Technique: Left: CT. Right: PSMA PET, same axial level, [68Ga]Ga-PSMA-11 tracer. slice 67 of 429. PET matrix 200×200, 4.1 mm in-plane voxel size.
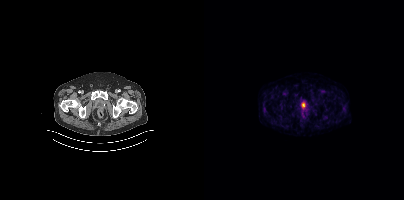
Findings: No PSMA-avid tumor lesions on this slice.